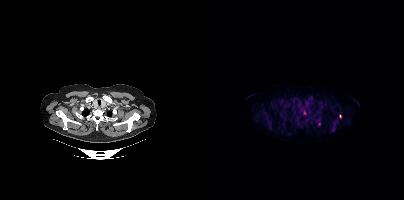
- Left: CT. Right: PSMA PET, same axial level, 18F-PSMA tracer
Findings: Coordinates are pixels of the whole 404×200 image, on the PET (right) panel. (showing 6 of 7 foci) PSMA-avid tumor lesion bounding boxes (x1, y1, x2, y2): x1=331 y1=119 x2=338 y2=131 / x1=302 y1=109 x2=306 y2=114 / x1=295 y1=117 x2=299 y2=120. Small PSMA-avid foci (2 to 4 PET voxels across) near (center x, center y): (319, 124) / (340, 116) / (311, 98).